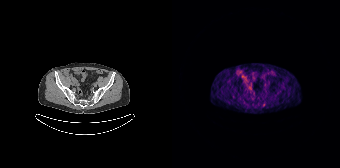
{"modality":"PSMA PET/CT","view":"axial","tracer":"68Ga","image_size":[340,168],"boxes_on":"pet_panel","coord_format":"x0,y0,x1,y1","partial":true,"lesion_bboxes":[]}